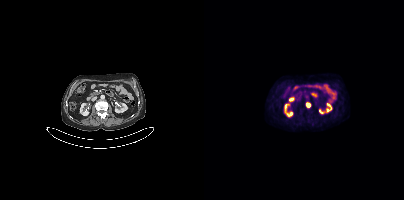
Coordinates are pixels of the whole 404×200 image, on the PET (right) panel. Small PSMA-avid focus (2 to 4 PET voxels across) near (center x, center y): (308, 104). Two-panel axial: CT | PSMA PET, 18F-PSMA tracer.